modality: PSMA PET/CT | tracer: 18F | view: axial | PET matrix: 200×200
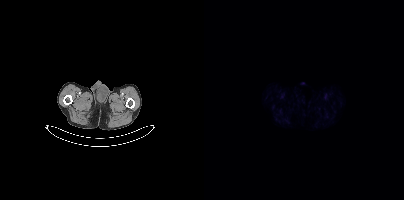
This slice has no annotated PSMA-avid lesion.